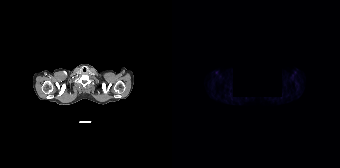
- Paired axial CT (left) and PSMA PET (right), 18F tracer
- PET matrix 168×168, 4.1 mm in-plane voxel size
- a black rectangle in this scan is a privacy mask, not anatomy
Findings: No PSMA-avid tumor lesions on this slice.